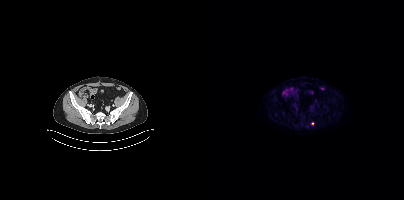
Technique: Two-panel axial: CT | PSMA PET, 68Ga tracer. slice 100 of 389.
Findings: Coordinates are pixels of the whole 404×200 image, on the PET (right) panel. Small PSMA-avid focus (2 to 4 PET voxels across) near (center x, center y): (312, 123).